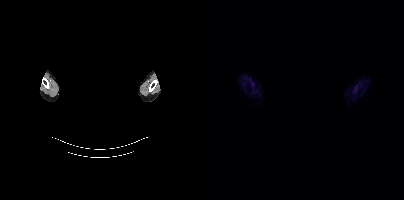
{"modality":"PSMA PET/CT","view":"axial","tracer":"[18F]PSMA-1007","image_size":[404,200],"boxes_on":"pet_panel","coord_format":"x0,y0,x1,y1","psma_avid_lesions":false,"redaction":"head region blacked out before release"}